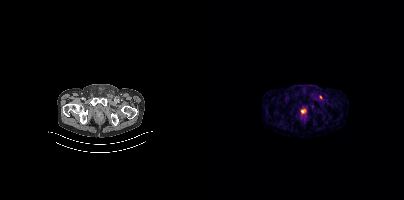
Coordinates are pixels of the whole 404×200 image, on the PET (right) panel. Small PSMA-avid focus (2 to 4 PET voxels across) near (center x, center y): (320, 97).